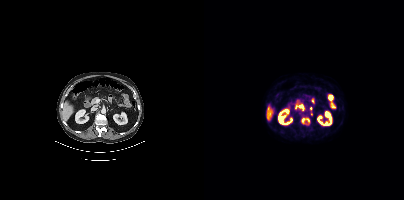
Two-panel axial: CT | PSMA PET, 18F tracer. Slice position z = -1295 mm. PET matrix 200×200, 4.1 mm in-plane voxel size. Coordinates are pixels of the whole 404×200 image, on the PET (right) panel. (showing 3 of 5 foci) PSMA-avid tumor lesion bounding box (x1, y1, x2, y2): x1=299 y1=105 x2=303 y2=110. Small PSMA-avid foci (2 to 4 PET voxels across) near (center x, center y): (302, 120) / (310, 108).